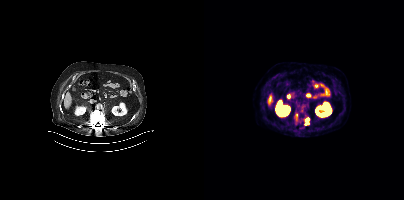
Coordinates are pixels of the whole 404×200 image, on the PET (right) panel. PSMA-avid tumor lesion bounding boxes (x1, y1, x2, y2): x1=294 y1=115 x2=297 y2=121 / x1=305 y1=119 x2=308 y2=124.